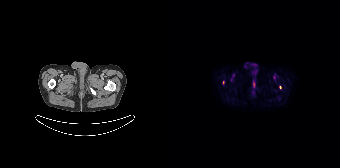
{"modality":"PSMA PET/CT","view":"axial","tracer":"18F","image_size":[340,168],"boxes_on":"pet_panel","coord_format":"x0,y0,x1,y1","lesion_bboxes":[],"small_foci_centers":[[280,87],[223,82]]}